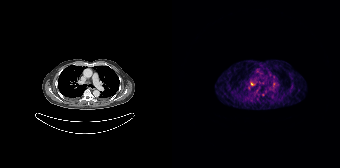
Technique: Left: CT. Right: PSMA PET, same axial level, 68Ga tracer. acquired on Siemens Biograph 64-4R TruePoint. slice 142 of 195.
Findings: Coordinates are pixels of the whole 340×168 image, on the PET (right) panel. (showing 2 of 3 foci) Small PSMA-avid foci (2 to 4 PET voxels across) near (center x, center y): (252, 84), (273, 84).